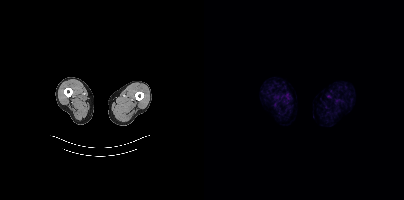
Two-panel axial: CT | PSMA PET, 18F-PSMA tracer. PET matrix 200×200, 4.1 mm in-plane voxel size. Negative for PSMA-avid disease on this slice.